- Two-panel axial: CT | PSMA PET, [18F]PSMA-1007 tracer
- acquired on Siemens Biograph mCT Flow 20
- PET matrix 200×200, 4.1 mm in-plane voxel size
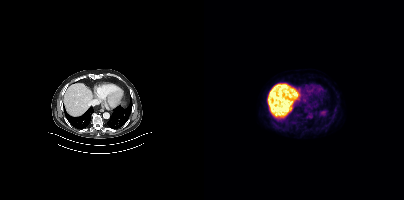
Findings: This slice has no annotated PSMA-avid lesion.